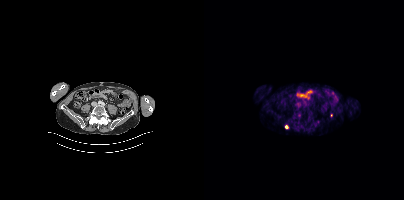
Paired axial CT (left) and PSMA PET (right), 18F tracer. Coordinates are pixels of the whole 404×200 image, on the PET (right) panel. Small PSMA-avid foci (2 to 4 PET voxels across) near (center x, center y): (286, 126) / (331, 115).